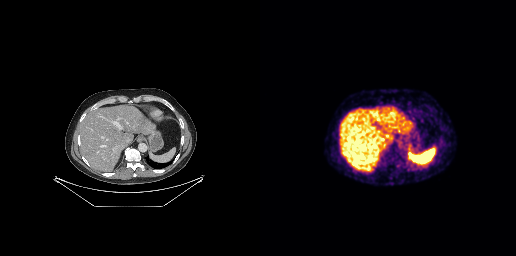
{"modality":"PSMA PET/CT","view":"axial","tracer":"68Ga","image_size":[516,256],"boxes_on":"pet_panel","coord_format":"x0,y0,x1,y1","psma_avid_lesions":false}